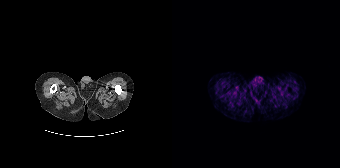
{"modality":"PSMA PET/CT","view":"axial","tracer":"68Ga-PSMA","image_size":[340,168],"boxes_on":"pet_panel","coord_format":"x0,y0,x1,y1","psma_avid_lesions":false}